modality: PSMA PET/CT | tracer: 18F | view: axial
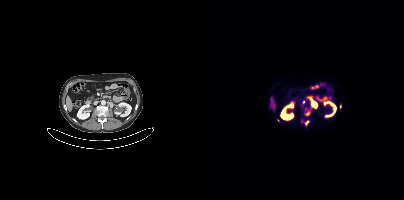
Coordinates are pixels of the whole 404×200 image, on the PET (right) panel. PSMA-avid tumor lesion bounding boxes (x1, y1, x2, y2): x1=310 y1=98 x2=317 y2=107 / x1=305 y1=120 x2=308 y2=125. Small PSMA-avid foci (2 to 4 PET voxels across) near (center x, center y): (304, 101) / (307, 113) / (340, 106) / (278, 120).